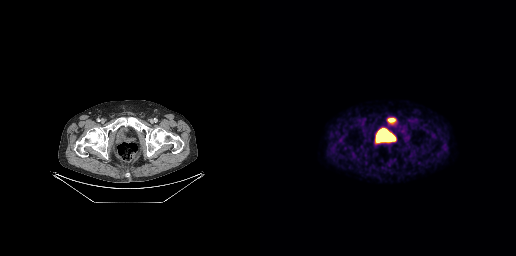
Coordinates are pixels of the whole 516×256 image, on the PET (right) panel. PSMA-avid tumor lesion bounding box (x0,y0,x1,y1): [388,118,395,122].